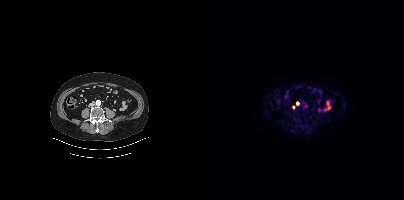
Technique: Two-panel axial: CT | PSMA PET, [18F]PSMA-1007 tracer.
Findings: Coordinates are pixels of the whole 404×200 image, on the PET (right) panel. (showing 2 of 3 foci) Small PSMA-avid foci (2 to 4 PET voxels across) near (center x, center y): (297, 103) | (293, 106).